Technique: Paired axial CT (left) and PSMA PET (right), [18F]PSMA-1007 tracer. acquired on Siemens Biograph mCT Flow 20. slice 153 of 435.
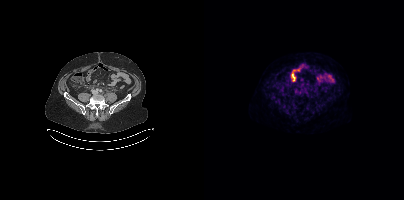
Findings: Coordinates are pixels of the whole 404×200 image, on the PET (right) panel. PSMA-avid tumor lesion bounding box (x0, y0)-(x1, y1): (303, 90)-(307, 95).